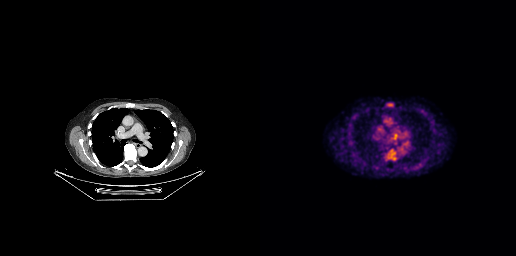
Coordinates are pixels of the whole 516×256 image, on the PET (right) panel. PSMA-avid tumor lesion bounding boxes (x0,y0,x1,y1): [386,150,396,160] [394,134,396,139].